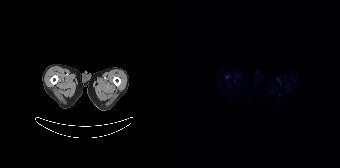
Left: CT. Right: PSMA PET, same axial level, 18F tracer. Slice 11 of 165. Only PSMA-avid lesion pieces thinner than 2 PET voxels on this slice (not listed).